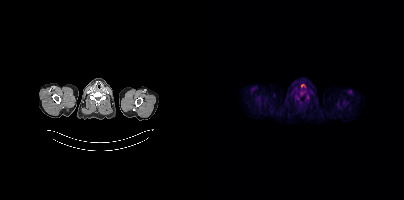
This slice has no annotated PSMA-avid lesion.